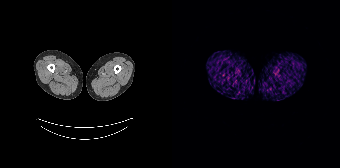
Two-panel axial: CT | PSMA PET, 68Ga-PSMA tracer. Slice 8 of 195. PET matrix 168×168, 4.1 mm in-plane voxel size. This slice has no annotated PSMA-avid lesion.